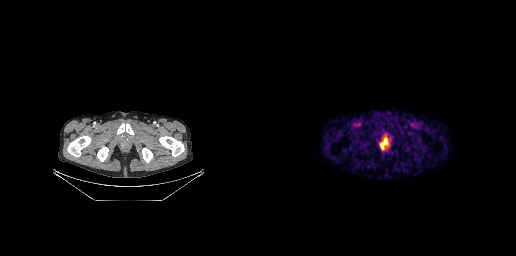
Findings: Coordinates are pixels of the whole 516×256 image, on the PET (right) panel. PSMA-avid tumor lesion bounding box (x0,y0,x1,y1): [381,140,387,148].
Technique: Left: CT. Right: PSMA PET, same axial level, 68Ga-PSMA tracer. slice position z = -918 mm. PET matrix 256×256, 2.7 mm in-plane voxel size.